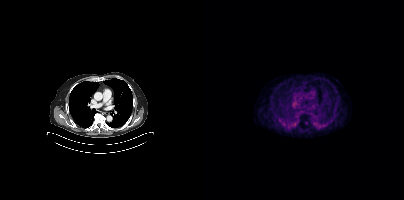
Two-panel axial: CT | PSMA PET, 68Ga-PSMA tracer. Coordinates are pixels of the whole 404×200 image, on the PET (right) panel. Small PSMA-avid focus (2 to 4 PET voxels across) near (center x, center y): (306, 122).